Left: CT. Right: PSMA PET, same axial level, 18F tracer. PET matrix 200×200, 4.1 mm in-plane voxel size.
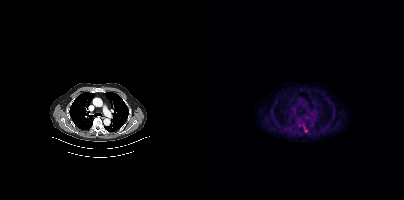
Coordinates are pixels of the whole 404×200 image, on the PET (right) panel. PSMA-avid tumor lesion bounding box (x0,y0,x1,y1): [303,125,307,132].